Technique: Paired axial CT (left) and PSMA PET (right), [68Ga]Ga-PSMA-11 tracer. acquired on Siemens Biograph 64-4R TruePoint.
Note: Any black rectangle over the head is a privacy mask, not anatomy.
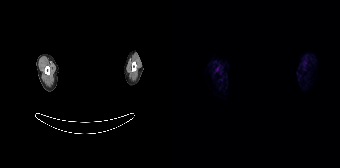
Findings: This slice has no annotated PSMA-avid lesion.